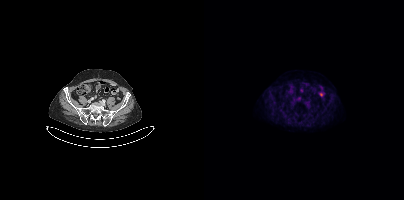
{"image_size":[404,200],"boxes_on":"pet_panel","coord_format":"x0,y0,x1,y1","psma_avid_lesions":false,"modality":"PSMA PET/CT","view":"axial","tracer":"18F-PSMA"}